Technique: Paired axial CT (left) and PSMA PET (right), [18F]PSMA-1007 tracer. PET matrix 200×200, 4.1 mm in-plane voxel size.
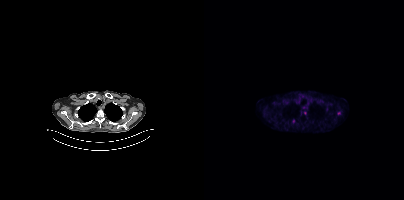
Findings: Coordinates are pixels of the whole 404×200 image, on the PET (right) panel. PSMA-avid tumor lesion bounding box (x1, y1, x2, y2): x1=292 y1=119 x2=294 y2=123. Small PSMA-avid foci (2 to 4 PET voxels across) near (center x, center y): (339, 113) | (304, 112).